Technique: Paired axial CT (left) and PSMA PET (right), 68Ga tracer. PET matrix 168×168, 4.1 mm in-plane voxel size.
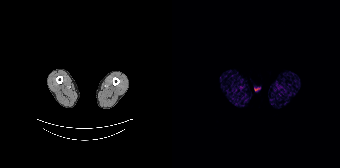
Findings: No PSMA-avid tumor lesions on this slice.